Paired axial CT (left) and PSMA PET (right), 68Ga tracer. Acquired on Siemens Biograph mCT Flow 20. Slice 304 of 409.
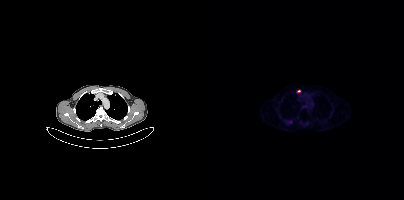
Coordinates are pixels of the whole 404×200 image, on the PET (right) panel. Small PSMA-avid foci (2 to 4 PET voxels across) near (center x, center y): (299, 90) | (290, 121).